- Left: CT. Right: PSMA PET, same axial level, 18F-PSMA tracer
- slice position z = -1160 mm
- PET matrix 200×200, 4.1 mm in-plane voxel size
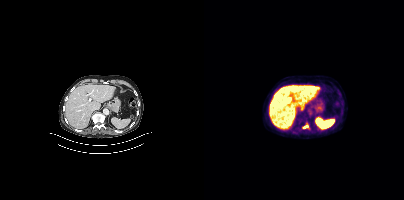
Findings: Coordinates are pixels of the whole 404×200 image, on the PET (right) panel. (showing 1 of 2 foci) PSMA-avid tumor lesion bounding box (x0, y0)-(x1, y1): (303, 125)-(307, 128).